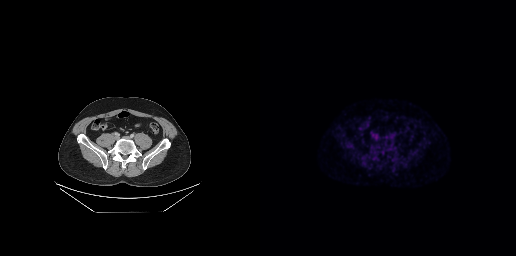
- Left: CT. Right: PSMA PET, same axial level, 18F-PSMA tracer
- acquired on GE Discovery 690
- slice position z = -573 mm
- PET matrix 256×256, 2.7 mm in-plane voxel size
Findings: No PSMA-avid tumor lesions on this slice.